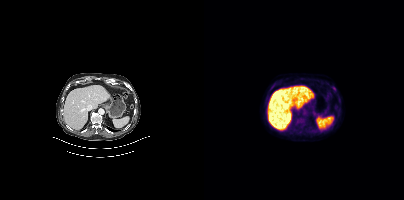
Findings: Only PSMA-avid lesion pieces thinner than 2 PET voxels on this slice (not listed).
Technique: Two-panel axial: CT | PSMA PET, [18F]PSMA-1007 tracer. slice 233 of 409.